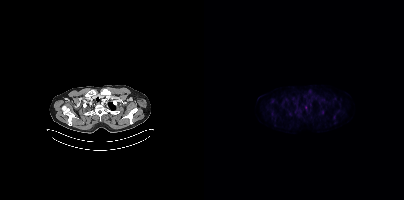
{"modality":"PSMA PET/CT","view":"axial","tracer":"[18F]PSMA-1007","image_size":[404,200],"boxes_on":"pet_panel","coord_format":"x0,y0,x1,y1","lesion_bboxes":[],"small_foci_centers":[[323,112],[305,107]]}